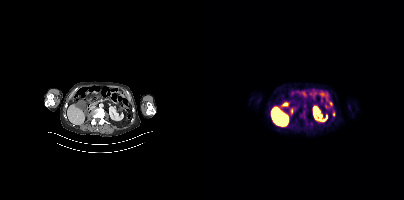
modality: PSMA PET/CT | tracer: 18F | view: axial | PET matrix: 200×200
Coordinates are pixels of the whole 404×200 image, on the PET (right) panel. Small PSMA-avid foci (2 to 4 PET voxels across) near (center x, center y): (333, 113) / (331, 104).